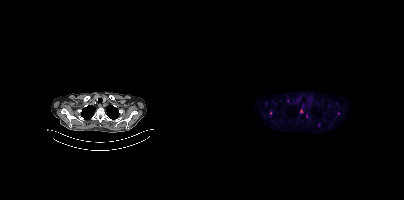
{"modality":"PSMA PET/CT","view":"axial","tracer":"[18F]PSMA-1007","image_size":[404,200],"boxes_on":"pet_panel","coord_format":"x0,y0,x1,y1","partial":true,"lesion_bboxes":[[300,109,303,113]],"small_foci_centers":[[319,124],[270,113],[338,113],[306,116],[323,118]]}